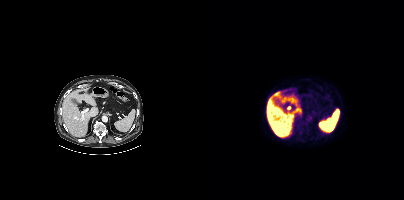
{"image_size":[404,200],"boxes_on":"pet_panel","coord_format":"x0,y0,x1,y1","lesion_bboxes":[],"small_foci_centers":[[269,97]],"modality":"PSMA PET/CT","view":"axial","tracer":"18F"}